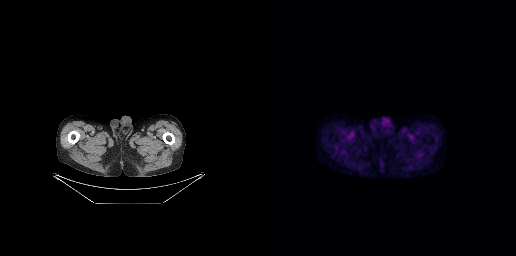
This slice has no annotated PSMA-avid lesion.